Two-panel axial: CT | PSMA PET, [18F]PSMA-1007 tracer. Acquired on Siemens Biograph mCT Flow 20. Slice position z = -1140 mm. PET matrix 200×200, 4.1 mm in-plane voxel size.
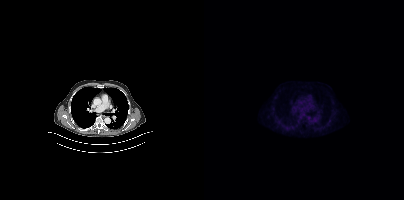
No tumor lesions annotated on this slice.